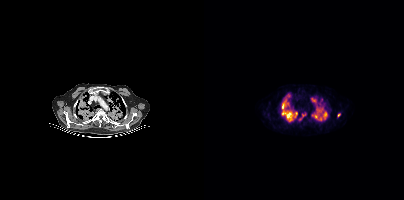
{"modality":"PSMA PET/CT","view":"axial","tracer":"18F-PSMA","image_size":[404,200],"boxes_on":"pet_panel","coord_format":"x0,y0,x1,y1","partial":true,"lesion_bboxes":[[282,101,292,121],[312,108,324,120],[311,97,316,103],[323,112,326,119],[285,93,290,97],[295,112,297,117]],"small_foci_centers":[[338,115]]}